Technique: Paired axial CT (left) and PSMA PET (right), 68Ga-PSMA tracer. slice position z = -1085 mm.
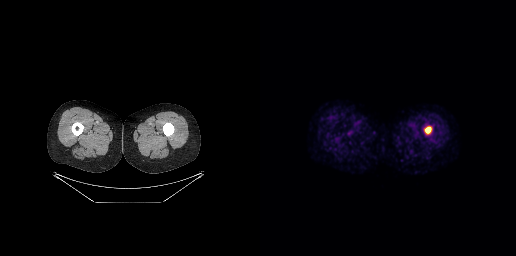
Findings: Coordinates are pixels of the whole 516×256 image, on the PET (right) panel. PSMA-avid tumor lesion bounding box (x1, y1, x2, y2): x1=425 y1=127 x2=431 y2=133.